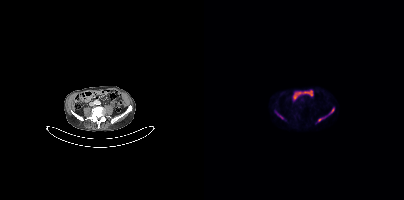
Coordinates are pixels of the whole 404×200 image, on the PET (right) panel. PSMA-avid tumor lesion bounding boxes (x0,y0,x1,y1): [275,110,285,120] [329,108,334,114] [318,117,325,121].